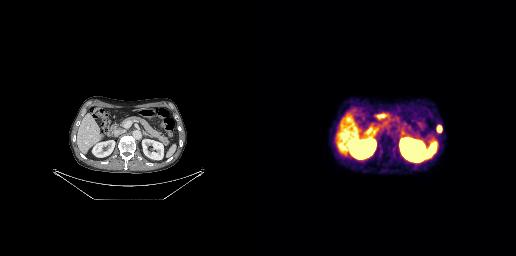
Coordinates are pixels of the whole 516×256 image, on the PET (right) panel. PSMA-avid tumor lesion bounding box (x0, y0)-(x1, y1): (437, 126)-(441, 132).